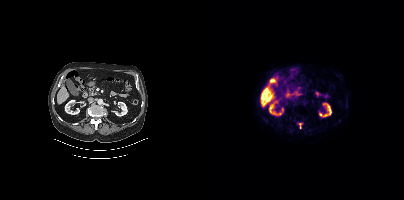
modality: PSMA PET/CT | tracer: [18F]PSMA-1007 | view: axial | PET matrix: 200×200
Coordinates are pixels of the whole 404×200 image, on the PET (right) panel. PSMA-avid tumor lesion bounding box (x1, y1, x2, y2): x1=299 y1=123 x2=302 y2=128.